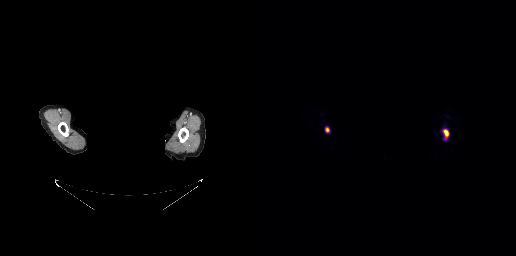
A rectangle over the head was blacked out to remove identifiable facial features.
Coordinates are pixels of the whole 516×256 image, on the PET (right) panel. PSMA-avid tumor lesion bounding boxes (x1, y1, x2, y2): x1=444 y1=130 x2=448 y2=136; x1=325 y1=127 x2=329 y2=132.